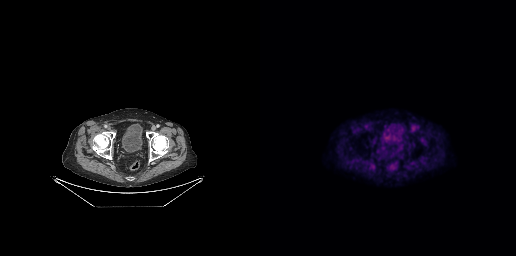
{"modality":"PSMA PET/CT","view":"axial","tracer":"18F","image_size":[516,256],"boxes_on":"pet_panel","coord_format":"x0,y0,x1,y1","psma_avid_lesions":false}